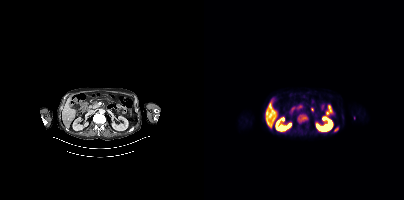
{"modality":"PSMA PET/CT","view":"axial","tracer":"[18F]PSMA-1007","image_size":[404,200],"boxes_on":"pet_panel","coord_format":"x0,y0,x1,y1","lesion_bboxes":[[298,114,307,122],[334,127,338,131]]}